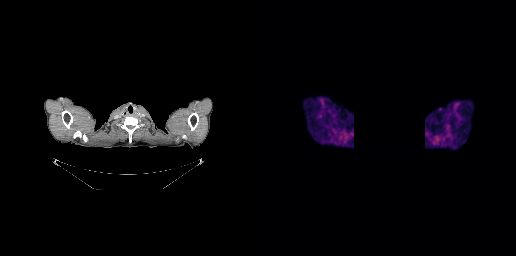
Findings: No PSMA-avid tumor lesions on this slice.
Technique: Left: CT. Right: PSMA PET, same axial level, 18F-PSMA tracer. slice 231 of 263.
Note: A black rectangle in this scan is a privacy mask, not anatomy.